- Two-panel axial: CT | PSMA PET, [18F]PSMA-1007 tracer
- slice position z = -890 mm
- PET matrix 200×200, 4.1 mm in-plane voxel size
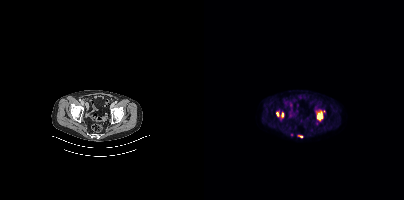
Findings: Coordinates are pixels of the whole 404×200 image, on the PET (right) panel. PSMA-avid tumor lesion bounding boxes (x0,y0,x1,y1): [317,110,324,120], [276,112,279,116], [281,112,283,117], [298,135,302,137].